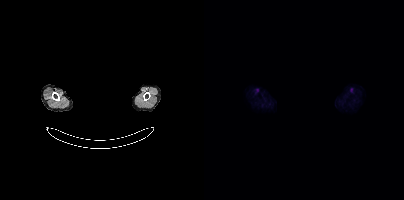
A rectangle over the head was blacked out to remove identifiable facial features.
No PSMA-avid tumor lesions on this slice.